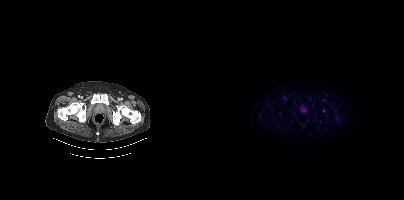
Coordinates are pixels of the whole 404×200 image, on the PET (right) panel. Small PSMA-avid focus (2 to 4 PET voxels across) near (center x, center y): (323, 110).